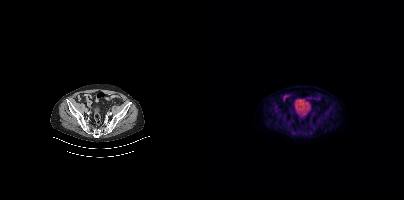
- Left: CT. Right: PSMA PET, same axial level, 18F-PSMA tracer
- acquired on Siemens Biograph mCT Flow 20
- slice 107 of 409
- PET matrix 200×200, 4.1 mm in-plane voxel size
Findings: This slice has no annotated PSMA-avid lesion.